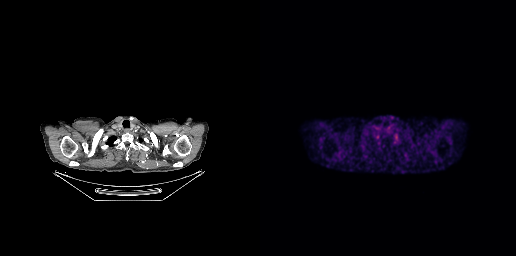
Left: CT. Right: PSMA PET, same axial level, [18F]PSMA-1007 tracer. Slice 224 of 263. Coordinates are pixels of the whole 516×256 image, on the PET (right) panel. Small PSMA-avid focus (2 to 4 PET voxels across) near (center x, center y): (396, 137).